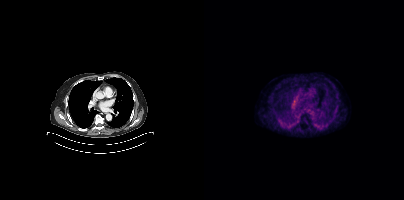
Coordinates are pixels of the whole 404×200 image, on the PET (right) panel. Small PSMA-avid focus (2 to 4 PET voxels across) near (center x, center y): (306, 121).